Technique: Left: CT. Right: PSMA PET, same axial level, [18F]PSMA-1007 tracer. slice 194 of 397.
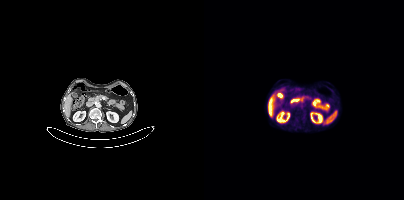
Findings: No PSMA-avid tumor lesions on this slice.